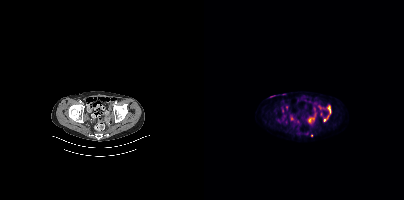
Technique: Paired axial CT (left) and PSMA PET (right), 18F-PSMA tracer. PET matrix 200×200, 4.1 mm in-plane voxel size.
Findings: Coordinates are pixels of the whole 404×200 image, on the PET (right) panel. (showing 5 of 7 foci) PSMA-avid tumor lesion bounding box (x0, y0)-(x1, y1): (328, 105)-(330, 113). Small PSMA-avid foci (2 to 4 PET voxels across) near (center x, center y): (286, 107) | (309, 120) | (324, 120) | (282, 110).